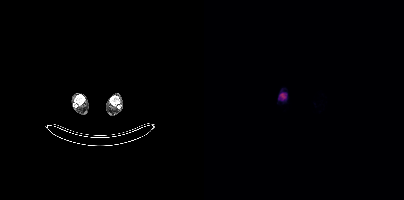
{"image_size":[404,200],"boxes_on":"pet_panel","coord_format":"x0,y0,x1,y1","lesion_bboxes":[[280,93,285,98]],"modality":"PSMA PET/CT","view":"axial","tracer":"18F-PSMA"}